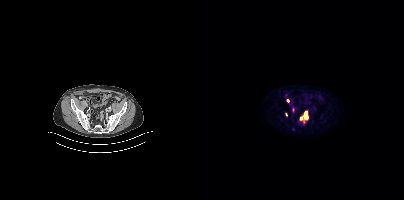
Left: CT. Right: PSMA PET, same axial level, 18F-PSMA tracer. Acquired on Siemens Biograph mCT Flow 20. Slice position z = -1530 mm.
Coordinates are pixels of the whole 404×200 image, on the PET (right) panel. PSMA-avid tumor lesion bounding boxes (partial; 3 more foci not listed):
| # | x0 | y0 | x1 | y1 |
|---|---|---|---|---|
| 1 | 299 | 111 | 308 | 123 |
Small PSMA-avid foci (2 to 4 PET voxels across) near (center x, center y): (287, 100); (286, 114).